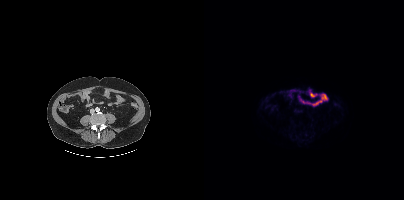
{"modality":"PSMA PET/CT","view":"axial","tracer":"18F","image_size":[404,200],"boxes_on":"pet_panel","coord_format":"x0,y0,x1,y1","psma_avid_lesions":false}